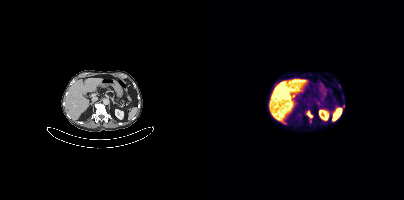
{"modality":"PSMA PET/CT","view":"axial","tracer":"18F-PSMA","image_size":[404,200],"boxes_on":"pet_panel","coord_format":"x0,y0,x1,y1","lesion_bboxes":[[307,111,312,117]]}